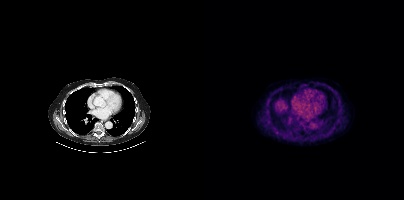
{"modality":"PSMA PET/CT","view":"axial","tracer":"18F","image_size":[404,200],"boxes_on":"pet_panel","coord_format":"x0,y0,x1,y1","psma_avid_lesions":false}